Two-panel axial: CT | PSMA PET, [18F]PSMA-1007 tracer. Slice 158 of 409.
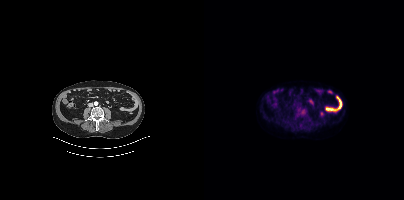
No PSMA-avid tumor lesions on this slice.